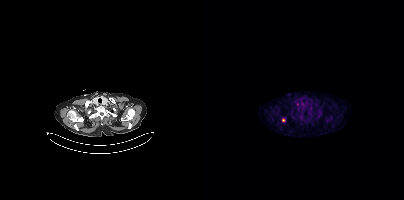
Coordinates are pixels of the whole 404×200 image, on the PET (right) panel. Small PSMA-avid foci (2 to 4 PET voxels across) near (center x, center y): (283, 120); (297, 104).